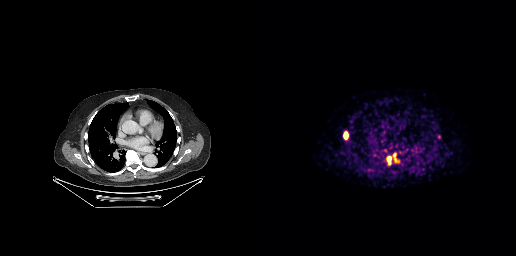
modality: PSMA PET/CT | tracer: 68Ga-PSMA | view: axial | PET matrix: 256×256
Coordinates are pixels of the whole 516×256 image, on the PET (right) panel. PSMA-avid tumor lesion bounding boxes (x0, y0)-(x1, y1): (387, 156)-(391, 164) / (344, 132)-(347, 138). Small PSMA-avid foci (2 to 4 PET voxels across) near (center x, center y): (394, 154) / (395, 159).